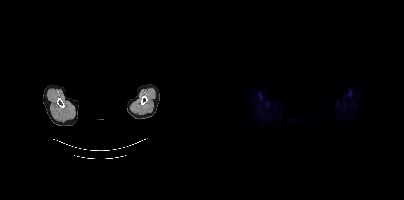
- Left: CT. Right: PSMA PET, same axial level, 18F-PSMA tracer
- slice 369 of 401
- the head region is masked for de-identification
Findings: No tumor lesions annotated on this slice.